- Left: CT. Right: PSMA PET, same axial level, 18F-PSMA tracer
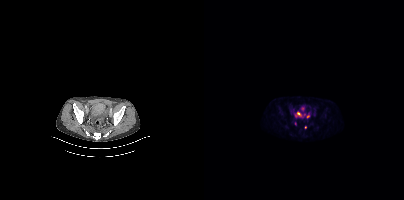
Findings: Coordinates are pixels of the whole 404×200 image, on the PET (right) panel. (showing 3 of 4 foci) PSMA-avid tumor lesion bounding box (x0,y0,x1,y1): [295,112,301,116]. Small PSMA-avid foci (2 to 4 PET voxels across) near (center x, center y): (308, 116); (305, 127).